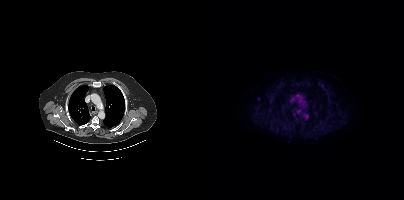
Technique: Paired axial CT (left) and PSMA PET (right), 18F tracer. slice 329 of 435. PET matrix 200×200, 4.1 mm in-plane voxel size.
Findings: No PSMA-avid tumor lesions on this slice.